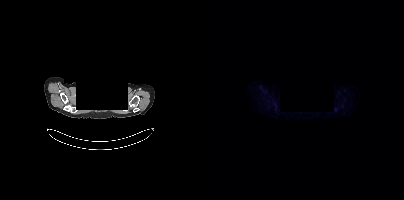
A rectangle over the head was blacked out to remove identifiable facial features. Two-panel axial: CT | PSMA PET, [18F]PSMA-1007 tracer. Acquired on Siemens Biograph mCT Flow 20. Slice 343 of 395. PET matrix 200×200, 4.1 mm in-plane voxel size. This slice has no annotated PSMA-avid lesion.